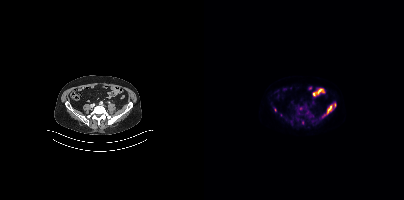
Left: CT. Right: PSMA PET, same axial level, [18F]PSMA-1007 tracer. Slice 129 of 395. PET matrix 200×200, 4.1 mm in-plane voxel size.
Coordinates are pixels of the whole 404×200 image, on the PET (right) panel. PSMA-avid tumor lesion bounding boxes (partial; 1 more focus not listed):
| # | x0 | y0 | x1 | y1 |
|---|---|---|---|---|
| 1 | 323 | 103 | 336 | 116 |
Small PSMA-avid foci (2 to 4 PET voxels across) near (center x, center y): (300, 108); (275, 110).